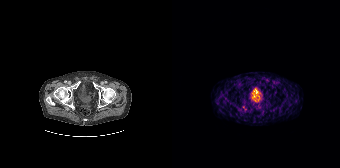
Technique: Two-panel axial: CT | PSMA PET, [68Ga]Ga-PSMA-11 tracer. acquired on Siemens Biograph 64-4R TruePoint. PET matrix 168×168, 4.1 mm in-plane voxel size.
Findings: Coordinates are pixels of the whole 340×168 image, on the PET (right) panel. Small PSMA-avid focus (2 to 4 PET voxels across) near (center x, center y): (243, 106).